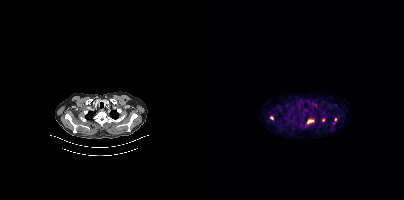
modality: PSMA PET/CT | tracer: [18F]PSMA-1007 | view: axial
Coordinates are pixels of the whole 404×200 image, on the PET (right) panel. PSMA-avid tumor lesion bounding box (x0, y0)-(x1, y1): (307, 119)-(313, 124). Small PSMA-avid foci (2 to 4 PET voxels across) near (center x, center y): (271, 117); (323, 120); (335, 119).